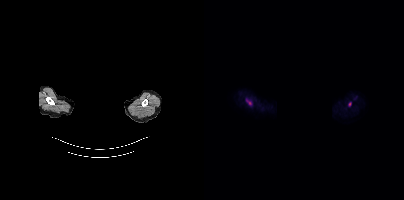
Face de-identified by blanking a block of the head. Left: CT. Right: PSMA PET, same axial level, [18F]PSMA-1007 tracer.
Coordinates are pixels of the whole 404×200 image, on the PET (right) panel. PSMA-avid tumor lesion bounding boxes:
| # | x0 | y0 | x1 | y1 |
|---|---|---|---|---|
| 1 | 246 | 99 | 251 | 105 |
Small PSMA-avid focus (2 to 4 PET voxels across) near (center x, center y): (349, 103).